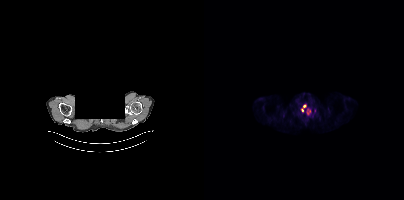
Coordinates are pixels of the whole 404×200 image, on the PET (right) panel. PSMA-avid tumor lesion bounding boxes (x0,y0,x1,y1): [306,108,310,114] [301,104,306,111] [314,109,315,113]. Left: CT. Right: PSMA PET, same axial level, 18F-PSMA tracer. Slice 342 of 405. The head region is masked for de-identification.